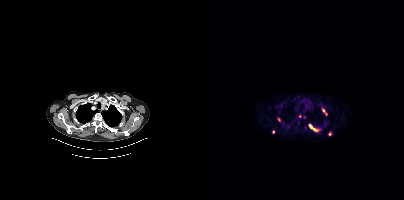
Technique: Left: CT. Right: PSMA PET, same axial level, 68Ga tracer. slice 317 of 409. PET matrix 200×200, 4.1 mm in-plane voxel size.
Findings: Coordinates are pixels of the whole 404×200 image, on the PET (right) panel. (showing 8 of 9 foci) PSMA-avid tumor lesion bounding boxes (x0, y0)-(x1, y1): (309, 124)-(320, 131) | (322, 108)-(327, 115). Small PSMA-avid foci (2 to 4 PET voxels across) near (center x, center y): (300, 116) | (330, 134) | (273, 132) | (279, 119) | (294, 98) | (304, 116).